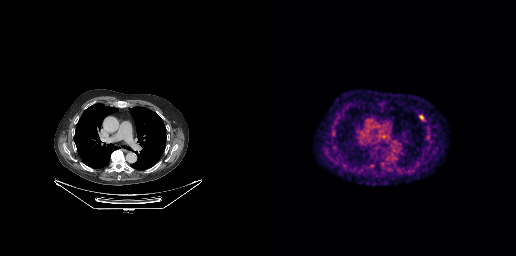
Technique: Two-panel axial: CT | PSMA PET, [18F]PSMA-1007 tracer. acquired on GE Discovery 690. slice position z = -303 mm.
Findings: Coordinates are pixels of the whole 516×256 image, on the PET (right) panel. Small PSMA-avid focus (2 to 4 PET voxels across) near (center x, center y): (421, 117).